Left: CT. Right: PSMA PET, same axial level, [68Ga]Ga-PSMA-11 tracer. Acquired on Siemens Biograph mCT Flow 20. Slice 133 of 413.
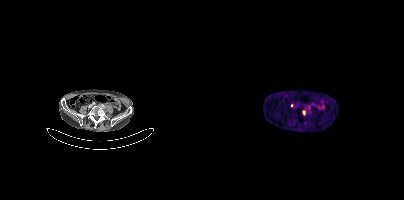
Coordinates are pixels of the whole 404×200 image, on the PET (right) panel. Small PSMA-avid focus (2 to 4 PET voxels across) near (center x, center y): (304, 112).